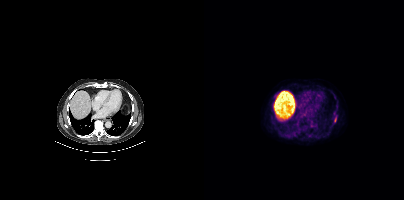
Findings: Coordinates are pixels of the whole 404×200 image, on the PET (right) panel. PSMA-avid tumor lesion bounding box (x1, y1, x2, y2): x1=334 y1=116 x2=336 y2=122.
Technique: Paired axial CT (left) and PSMA PET (right), 18F-PSMA tracer. slice 271 of 417. PET matrix 200×200, 4.1 mm in-plane voxel size.